- Left: CT. Right: PSMA PET, same axial level, 18F-PSMA tracer
- acquired on Siemens Biograph mCT Flow 20
- PET matrix 200×200, 4.1 mm in-plane voxel size
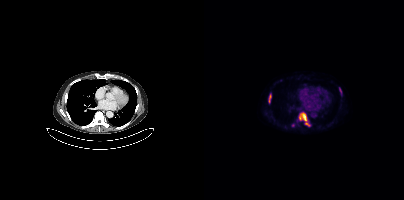
Findings: Coordinates are pixels of the whole 404×200 image, on the PET (right) panel. PSMA-avid tumor lesion bounding boxes (x1, y1, x2, y2): x1=299 y1=112 x2=310 y2=126 | x1=268 y1=94 x2=271 y2=102 | x1=339 y1=87 x2=341 y2=94. Small PSMA-avid focus (2 to 4 PET voxels across) near (center x, center y): (293, 125).